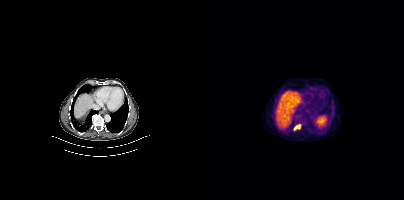
Coordinates are pixels of the whole 404×200 image, on the PET (right) panel. PSMA-avid tumor lesion bounding box (x1, y1, x2, y2): x1=294 y1=124 x2=300 y2=129. Small PSMA-avid focus (2 to 4 PET voxels across) near (center x, center y): (332, 112). Two-panel axial: CT | PSMA PET, 18F tracer. Slice position z = 332 mm.